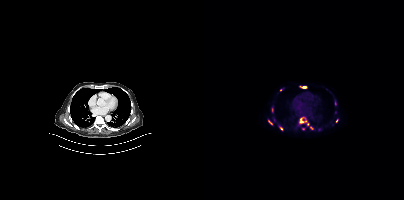
Technique: Left: CT. Right: PSMA PET, same axial level, 18F tracer. acquired on Siemens Biograph mCT Flow 20.
Findings: Coordinates are pixels of the whole 404×200 image, on the PET (right) panel. (showing 5 of 7 foci) PSMA-avid tumor lesion bounding boxes (x0, y0)-(x1, y1): (300, 118)-(303, 122) / (268, 120)-(272, 124). Small PSMA-avid foci (2 to 4 PET voxels across) near (center x, center y): (281, 128) / (336, 121) / (280, 89).